modality: PSMA PET/CT | tracer: 18F | view: axial
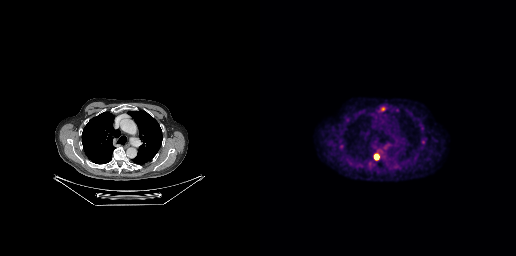
Coordinates are pixels of the whole 516×256 image, on the PET (right) panel. PSMA-avid tumor lesion bounding box (x1, y1, x2, y2): x1=374 y1=154 x2=380 y2=159. Small PSMA-avid foci (2 to 4 PET voxels across) near (center x, center y): (341, 146) / (383, 109).